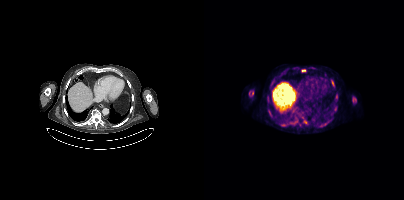
Coordinates are pixels of the whole 404×200 image, on the PET (right) panel. (showing 6 of 7 foci) PSMA-avid tumor lesion bounding boxes (x0,y0,x1,y1): [353,97,356,102], [331,80,334,84], [252,91,253,95], [249,91,250,95]. Small PSMA-avid foci (2 to 4 PET voxels across) near (center x, center y): (303, 70), (268, 110). Paired axial CT (left) and PSMA PET (right), 18F-PSMA tracer. Acquired on Siemens Biograph mCT Flow 20. Slice position z = 108 mm.